Technique: Left: CT. Right: PSMA PET, same axial level, 18F-PSMA tracer. acquired on Siemens Biograph mCT Flow 20. slice 51 of 403.
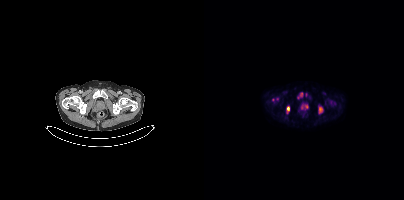
Findings: Coordinates are pixels of the whole 404×200 image, on the PET (right) panel. (showing 3 of 7 foci) PSMA-avid tumor lesion bounding boxes (x0, y0)-(x1, y1): (286, 106)-(289, 113); (319, 107)-(322, 113); (300, 92)-(302, 96).